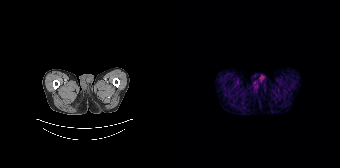
Paired axial CT (left) and PSMA PET (right), 68Ga tracer. Negative for PSMA-avid disease on this slice.